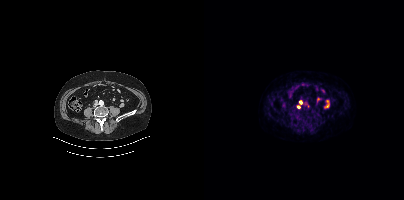
Coordinates are pixels of the whole 404×200 image, on the PET (right) panel. Small PSMA-avid foci (2 to 4 PET voxels across) near (center x, center y): (300, 102); (298, 106). Paired axial CT (left) and PSMA PET (right), [18F]PSMA-1007 tracer. Slice 159 of 454. PET matrix 200×200, 4.1 mm in-plane voxel size.